modality: PSMA PET/CT | tracer: 18F-PSMA | view: axial | PET matrix: 256×256
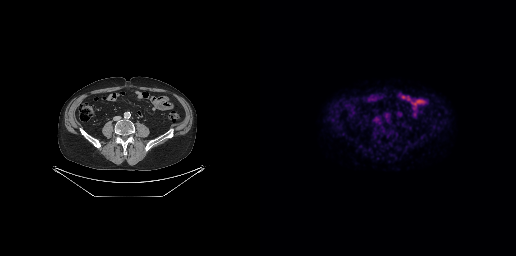
Negative for PSMA-avid disease on this slice.